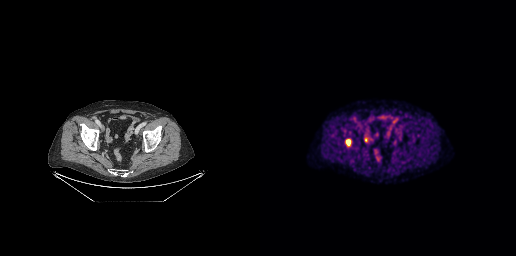
Coordinates are pixels of the whole 516×256 image, on the PET (right) panel. PSMA-avid tumor lesion bounding box (x1, y1, x2, y2): x1=346 y1=139 x2=351 y2=146.